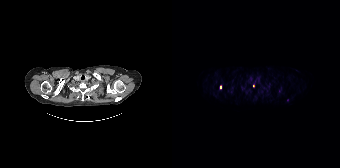
Technique: Paired axial CT (left) and PSMA PET (right), 18F tracer. PET matrix 168×168, 4.1 mm in-plane voxel size.
Findings: Coordinates are pixels of the whole 340×168 image, on the PET (right) panel. Small PSMA-avid foci (2 to 4 PET voxels across) near (center x, center y): (220, 86) | (253, 85).